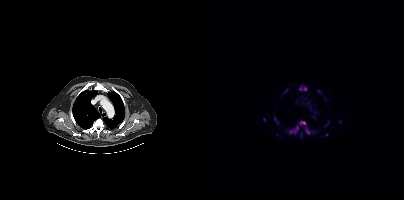
modality: PSMA PET/CT | tracer: 18F-PSMA | view: axial | PET matrix: 200×200
Coordinates are pixels of the whole 404×200 image, on the PET (right) panel. (showing 10 of 13 foci) PSMA-avid tumor lesion bounding boxes (x0,y0,x1,y1): [288,120,306,134]; [304,127,310,134]; [299,86,306,90]; [274,117,278,124]; [300,132,302,137]. Small PSMA-avid foci (2 to 4 PET voxels across) near (center x, center y): (264, 119); (318, 91); (339, 121); (326, 134); (286, 90).